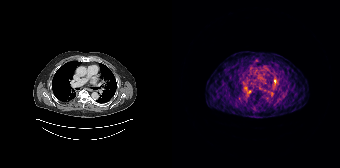
{"modality":"PSMA PET/CT","view":"axial","tracer":"[68Ga]Ga-PSMA-11","image_size":[340,168],"boxes_on":"pet_panel","coord_format":"x0,y0,x1,y1","lesion_bboxes":[[248,90,252,93],[274,78,276,82]]}